- Paired axial CT (left) and PSMA PET (right), [18F]PSMA-1007 tracer
- PET matrix 200×200, 4.1 mm in-plane voxel size
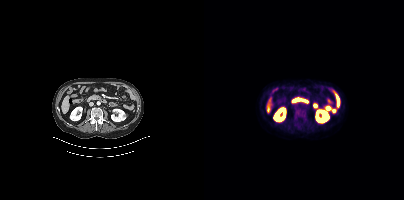
Findings: No PSMA-avid tumor lesions on this slice.